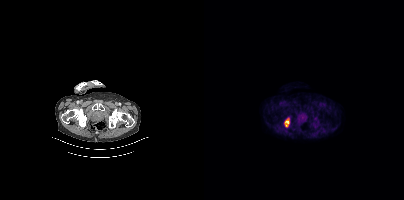
{"modality":"PSMA PET/CT","view":"axial","tracer":"[18F]PSMA-1007","image_size":[404,200],"boxes_on":"pet_panel","coord_format":"x0,y0,x1,y1","lesion_bboxes":[[284,118,289,126]]}